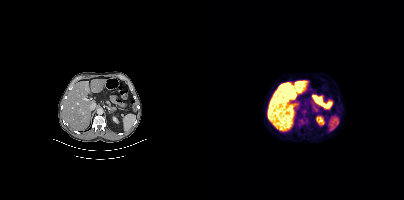
Coordinates are pixels of the whole 404×200 image, on the PET (right) panel. Small PSMA-avid focus (2 to 4 PET voxels across) near (center x, center y): (300, 120). Left: CT. Right: PSMA PET, same axial level, 18F-PSMA tracer. PET matrix 200×200, 4.1 mm in-plane voxel size.